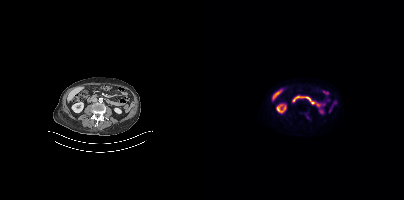
Coordinates are pixels of the whole 404×200 image, on the PET (right) panel. Small PSMA-avid focus (2 to 4 PET voxels across) near (center x, center y): (308, 117).